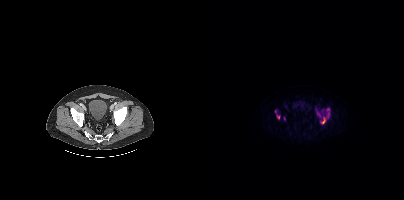
Coordinates are pixels of the whole 404×200 image, on the PET (right) panel. (showing 3 of 5 foci) PSMA-avid tumor lesion bounding boxes (x0, y0)-(x1, y1): (321, 108)-(329, 124) | (316, 110)-(321, 115) | (275, 110)-(279, 118).